modality: PSMA PET/CT | tracer: 18F | view: axial
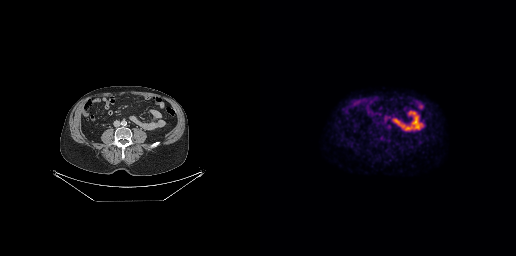
Coordinates are pixels of the whole 516×256 image, on the PET (right) panel. Small PSMA-avid focus (2 to 4 PET voxels across) near (center x, center y): (389, 126).